Paired axial CT (left) and PSMA PET (right), [68Ga]Ga-PSMA-11 tracer. Slice 40 of 165. PET matrix 168×168, 4.1 mm in-plane voxel size.
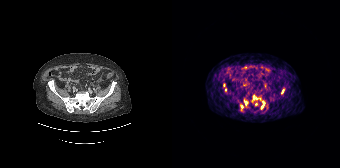
Coordinates are pixels of the whole 340×168 image, on the PET (right) panel. (showing 8 of 9 foci) PSMA-avid tumor lesion bounding boxes (x0,y0,x1,y1): [261,101,264,108] [253,95,257,99] [244,100,247,105]. Small PSMA-avid foci (2 to 4 PET voxels across) near (center x, center y): (224, 85) (225, 89) (282, 91) (241, 106) (255, 103).